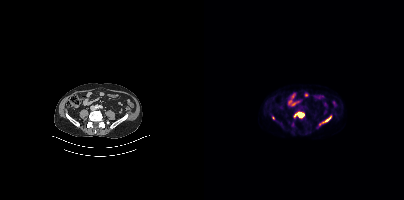
Coordinates are pixels of the whole 404×200 image, on the PET (right) panel. (showing 3 of 4 foci) PSMA-avid tumor lesion bounding boxes (x0,y0,x1,y1): [298,112,304,117], [325,115,331,121]. Small PSMA-avid focus (2 to 4 PET voxels across) near (center x, center y): (273, 117).